modality: PSMA PET/CT | tracer: 18F | view: axial
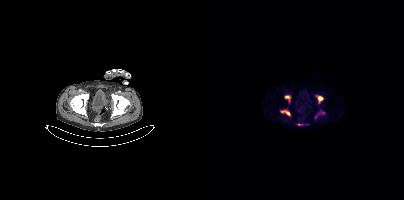
Coordinates are pixels of the whole 404×200 image, on the PET (right) panel. PSMA-avid tumor lesion bounding boxes (x1, y1, x2, y2): x1=280 y1=109 x2=290 y2=115; x1=284 y1=95 x2=291 y2=103; x1=316 y1=95 x2=323 y2=103; x1=318 y1=111 x2=324 y2=114; x1=297 y1=124 x2=302 y2=125. Small PSMA-avid focus (2 to 4 PET voxels across) near (center x, center y): (315, 117).